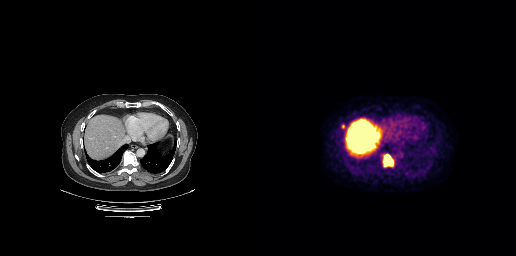
Left: CT. Right: PSMA PET, same axial level, [18F]PSMA-1007 tracer. Acquired on GE Discovery 690. Slice 166 of 263. PET matrix 256×256, 2.7 mm in-plane voxel size.
Coordinates are pixels of the whole 516×256 image, on the PET (right) panel. PSMA-avid tumor lesion bounding boxes:
| # | x0 | y0 | x1 | y1 |
|---|---|---|---|---|
| 1 | 382 | 154 | 393 | 167 |
Small PSMA-avid focus (2 to 4 PET voxels across) near (center x, center y): (343, 126).